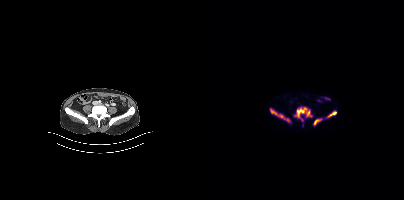
{"modality":"PSMA PET/CT","view":"axial","tracer":"[18F]PSMA-1007","image_size":[404,200],"boxes_on":"pet_panel","coord_format":"x0,y0,x1,y1","lesion_bboxes":[[294,106,312,121],[270,109,290,122],[313,118,322,125],[327,111,336,117]]}